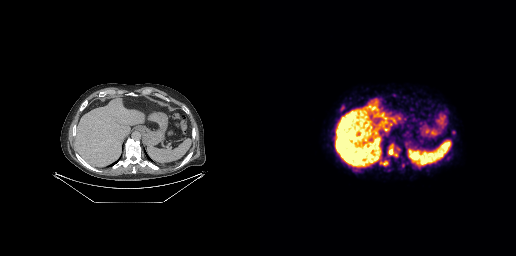
Findings: Coordinates are pixels of the whole 516×256 image, on the PET (right) panel. PSMA-avid tumor lesion bounding boxes (x0,y0,x1,y1): [388,144,393,154] [383,161,387,165] [341,106,344,110]. Small PSMA-avid focus (2 to 4 PET voxels across) near (center x, center y): (396, 155).
- Left: CT. Right: PSMA PET, same axial level, [18F]PSMA-1007 tracer
- slice position z = -377 mm